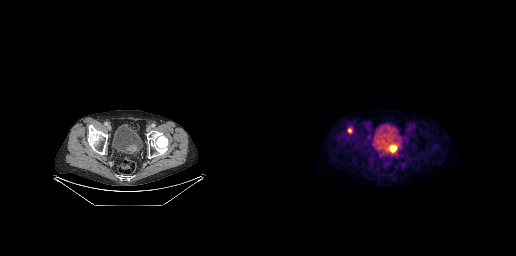
Coordinates are pixels of the whole 516×256 image, on the PET (right) panel. Small PSMA-avid foci (2 to 4 PET voxels across) near (center x, center y): (392, 148) / (350, 130). Paired axial CT (left) and PSMA PET (right), 18F tracer. PET matrix 256×256, 2.7 mm in-plane voxel size.